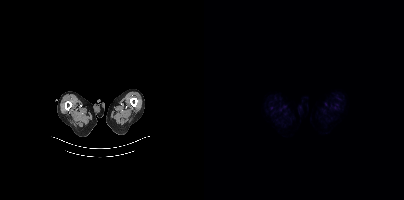
No tumor lesions annotated on this slice.